Two-panel axial: CT | PSMA PET, 68Ga tracer.
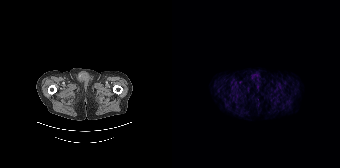
No PSMA-avid tumor lesions on this slice.